modality: PSMA PET/CT | tracer: 18F-PSMA | view: axial | PET matrix: 200×200 | redaction: privacy mask over head
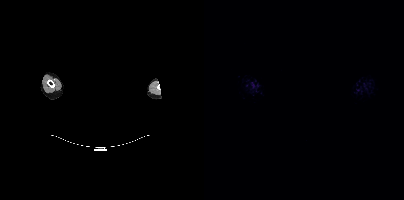
No PSMA-avid tumor lesions on this slice.